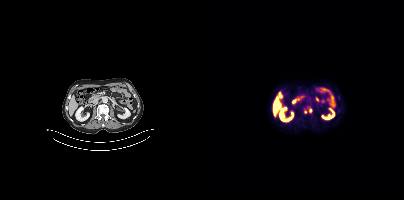
Findings: Coordinates are pixels of the whole 404×200 image, on the PET (right) panel. Small PSMA-avid foci (2 to 4 PET voxels across) near (center x, center y): (310, 110) | (305, 112).
Technique: Two-panel axial: CT | PSMA PET, [18F]PSMA-1007 tracer. acquired on Siemens Biograph mCT Flow 20. slice 187 of 423.